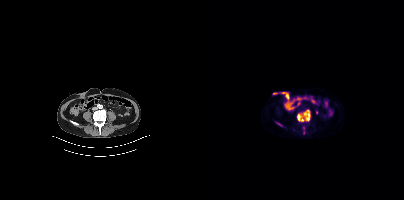
modality: PSMA PET/CT | tracer: 18F | view: axial
Coordinates are pixels of the whole 404×200 image, on the PET (right) panel. PSMA-avid tumor lesion bounding box (x1, y1, x2, y2): x1=297 y1=112 x2=310 y2=121.